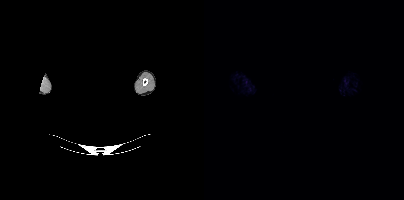
{"modality":"PSMA PET/CT","view":"axial","tracer":"[18F]PSMA-1007","image_size":[404,200],"boxes_on":"pet_panel","coord_format":"x0,y0,x1,y1","psma_avid_lesions":false,"redaction":"head region blanked (face removed)"}